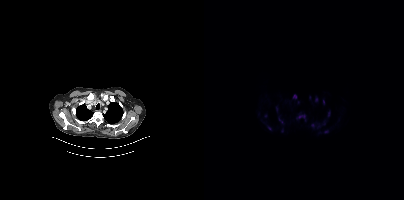
Coordinates are pixels of the whole 404×200 image, on the PET (right) panel. (showing 8 of 9 foci) PSMA-avid tumor lesion bounding boxes (x0, y0)-(x1, y1): (297, 113)-(306, 121) / (323, 100)-(324, 104). Small PSMA-avid foci (2 to 4 PET voxels across) near (center x, center y): (294, 96) / (298, 102) / (309, 97) / (328, 113) / (269, 128) / (325, 131).